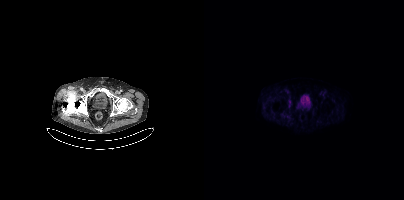
This slice has no annotated PSMA-avid lesion. Two-panel axial: CT | PSMA PET, 18F-PSMA tracer. Acquired on Siemens Biograph mCT Flow 20. PET matrix 200×200, 4.1 mm in-plane voxel size.